Two-panel axial: CT | PSMA PET, [18F]PSMA-1007 tracer. Acquired on Siemens Biograph 64-4R TruePoint. PET matrix 168×168, 4.1 mm in-plane voxel size.
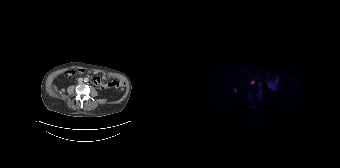
Coordinates are pixels of the whole 340×168 image, on the PET (right) panel. PSMA-avid tumor lesion bounding boxes:
| # | x0 | y0 | x1 | y1 |
|---|---|---|---|---|
| 1 | 257 | 83 | 261 | 98 |
Small PSMA-avid foci (2 to 4 PET voxels across) near (center x, center y): (252, 82); (235, 90); (253, 106).